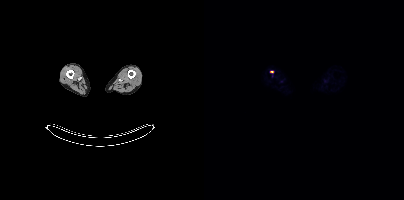
Coordinates are pixels of the whole 404×200 image, on the PET (right) panel. Small PSMA-avid focus (2 to 4 PET voxels across) near (center x, center y): (271, 71). Two-panel axial: CT | PSMA PET, [18F]PSMA-1007 tracer. PET matrix 200×200, 4.1 mm in-plane voxel size.